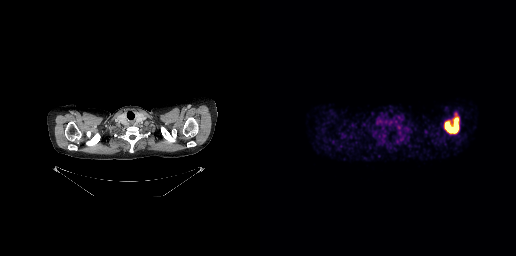
Coordinates are pixels of the whole 516×256 image, on the PET (right) panel. PSMA-avid tumor lesion bounding box (x1, y1, x2, y2): x1=444 y1=117 x2=458 y2=133.